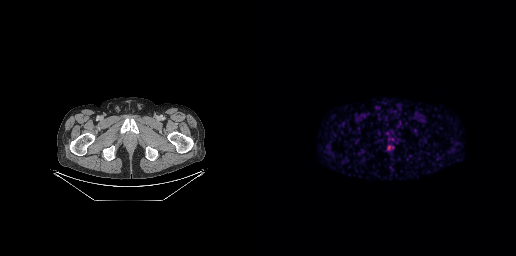
{"modality":"PSMA PET/CT","view":"axial","tracer":"68Ga-PSMA","image_size":[516,256],"boxes_on":"pet_panel","coord_format":"x0,y0,x1,y1","psma_avid_lesions":false}